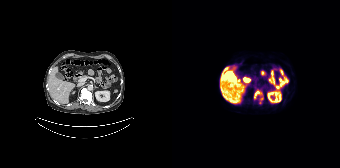
Findings: Coordinates are pixels of the whole 340×168 image, on the PET (right) panel. (showing 2 of 3 foci) PSMA-avid tumor lesion bounding box (x0,y0,x1,y1): [254,90,262,99]. Small PSMA-avid focus (2 to 4 PET voxels across) near (center x, center y): (261, 98).
- Left: CT. Right: PSMA PET, same axial level, 18F-PSMA tracer